Technique: Paired axial CT (left) and PSMA PET (right), 68Ga-PSMA tracer. slice 23 of 195. PET matrix 168×168, 4.1 mm in-plane voxel size.
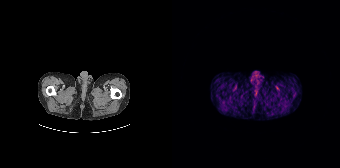
Findings: This slice has no annotated PSMA-avid lesion.